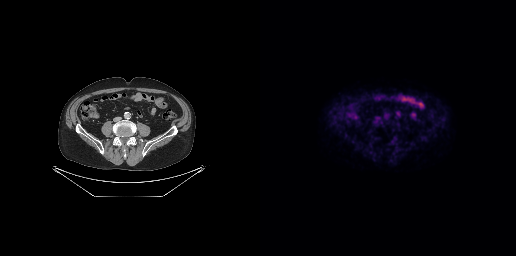
Findings: No tumor lesions annotated on this slice.
Technique: Two-panel axial: CT | PSMA PET, [18F]PSMA-1007 tracer. slice 104 of 263. PET matrix 256×256, 2.7 mm in-plane voxel size.